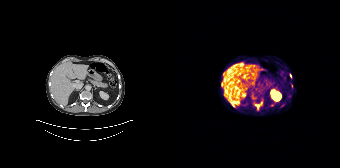
{"modality":"PSMA PET/CT","view":"axial","tracer":"68Ga-PSMA","image_size":[340,168],"boxes_on":"pet_panel","coord_format":"x0,y0,x1,y1","partial":true,"lesion_bboxes":[[221,81,223,86]],"small_foci_centers":[[257,106],[290,75]]}